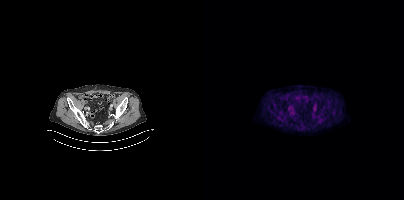
Only PSMA-avid lesion pieces thinner than 2 PET voxels on this slice (not listed).